Technique: Paired axial CT (left) and PSMA PET (right), 18F-PSMA tracer. slice position z = -1548 mm.
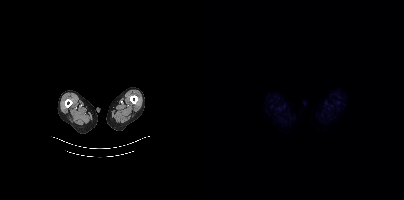
Findings: Negative for PSMA-avid disease on this slice.